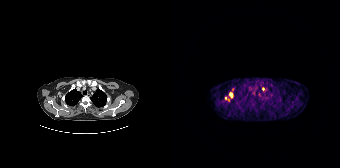
Technique: Two-panel axial: CT | PSMA PET, 68Ga tracer.
Findings: Coordinates are pixels of the whole 340×168 image, on the PET (right) panel. PSMA-avid tumor lesion bounding boxes (x1, y1, x2, y2): x1=229 y1=92 x2=233 y2=98 | x1=225 y1=97 x2=229 y2=101. Small PSMA-avid foci (2 to 4 PET voxels across) near (center x, center y): (263, 89) | (232, 89).